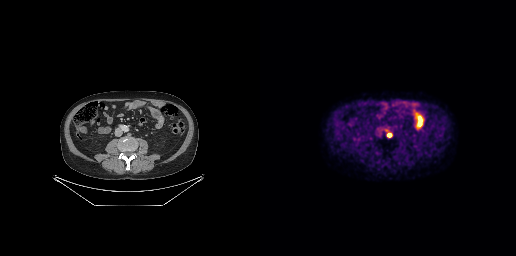
{"modality":"PSMA PET/CT","view":"axial","tracer":"18F","image_size":[516,256],"boxes_on":"pet_panel","coord_format":"x0,y0,x1,y1","lesion_bboxes":[[387,133,391,136]]}